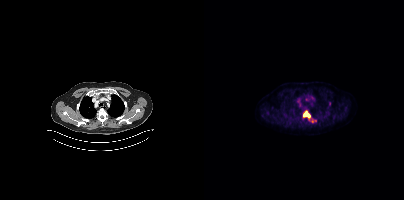
Coordinates are pixels of the whole 404×200 image, on the PET (right) panel. (showing 1 of 2 foci) PSMA-avid tumor lesion bounding box (x0,y0,x1,y1): [303,111,310,120].